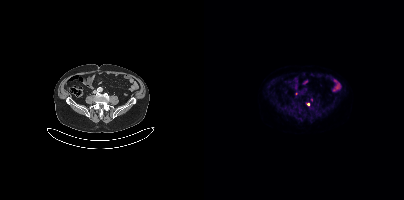
Findings: Only PSMA-avid lesion pieces thinner than 2 PET voxels on this slice (not listed).
Technique: Paired axial CT (left) and PSMA PET (right), 18F-PSMA tracer. PET matrix 200×200, 4.1 mm in-plane voxel size.